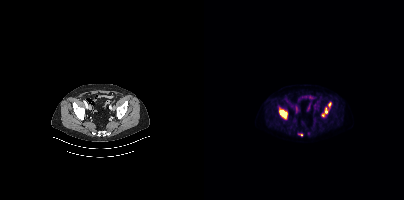
modality: PSMA PET/CT | tracer: 18F | view: axial
Coordinates are pixels of the whole 404×200 image, on the PET (right) panel. PSMA-avid tumor lesion bounding boxes (x0, y0)-(x1, y1): (279, 109)-(287, 118) | (322, 107)-(328, 116) | (328, 102)-(330, 107) | (298, 133)-(302, 135).